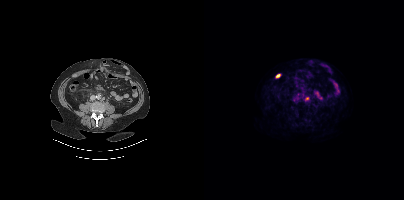
{"modality":"PSMA PET/CT","view":"axial","tracer":"[18F]PSMA-1007","image_size":[404,200],"boxes_on":"pet_panel","coord_format":"x0,y0,x1,y1","partial":true,"lesion_bboxes":[]}